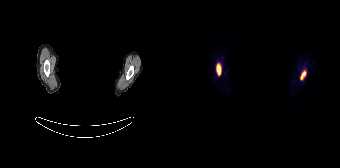
Technique: Paired axial CT (left) and PSMA PET (right), 18F-PSMA tracer.
Note: A rectangle over the head was blacked out to remove identifiable facial features.
Findings: Coordinates are pixels of the whole 340×168 image, on the PET (right) panel. PSMA-avid tumor lesion bounding boxes (x0,y0,x1,y1): [216,63,221,75], [300,70,306,80].